Technique: Left: CT. Right: PSMA PET, same axial level, 18F-PSMA tracer. acquired on Siemens Biograph mCT Flow 20. slice 52 of 427.
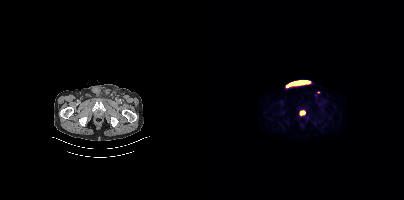
Findings: Coordinates are pixels of the whole 404×200 image, on the PET (right) panel. (showing 1 of 2 foci) PSMA-avid tumor lesion bounding box (x0, y0)-(x1, y1): (300, 110)-(305, 115).